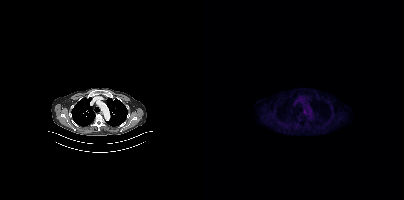
- Two-panel axial: CT | PSMA PET, 18F tracer
- slice position z = -494 mm
Findings: This slice has no annotated PSMA-avid lesion.